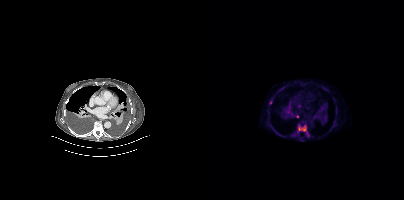
Coordinates are pixels of the whole 404×200 image, on the PET (right) panel. PSMA-avid tumor lesion bounding box (x1, y1, x2, y2): x1=298 y1=125 x2=309 y2=136. Small PSMA-avid foci (2 to 4 PET voxels across) near (center x, center y): (271, 102) / (297, 116). Two-panel axial: CT | PSMA PET, 18F-PSMA tracer.